- Paired axial CT (left) and PSMA PET (right), 68Ga-PSMA tracer
- slice position z = -952 mm
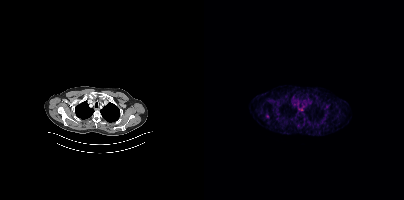
Findings: No tumor lesions annotated on this slice.